modality: PSMA PET/CT | tracer: [68Ga]Ga-PSMA-11 | view: axial | PET matrix: 200×200
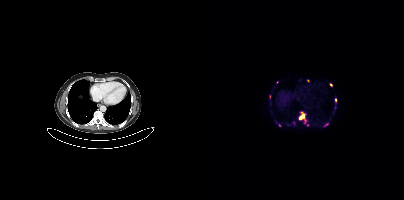
Coordinates are pixels of the whole 404×200 image, on the PET (right) panel. (showing 7 of 9 foci) PSMA-avid tumor lesion bounding box (x0, y0)-(x1, y1): (299, 113)-(306, 123). Small PSMA-avid foci (2 to 4 PET voxels across) near (center x, center y): (335, 100); (326, 124); (294, 123); (279, 125); (308, 80); (331, 84).